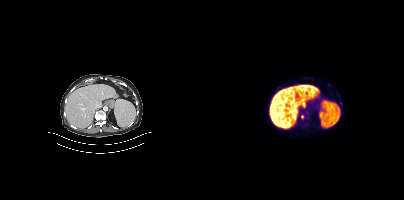
Coordinates are pixels of the whole 404×200 image, on the PET (right) panel. (showing 1 of 2 foci) Small PSMA-avid focus (2 to 4 PET voxels across) near (center x, center y): (340, 103).